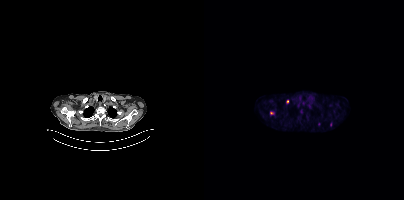
Left: CT. Right: PSMA PET, same axial level, 18F-PSMA tracer. PET matrix 200×200, 4.1 mm in-plane voxel size. Coordinates are pixels of the whole 404×200 image, on the PET (right) panel. (showing 3 of 4 foci) Small PSMA-avid foci (2 to 4 PET voxels across) near (center x, center y): (271, 112) | (287, 101) | (319, 124).